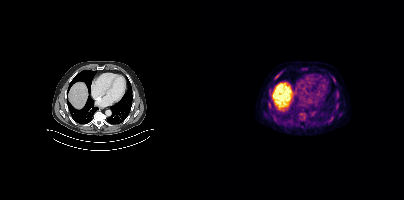
Coordinates are pixels of the whole 404×200 image, on the PET (right) panel. (showing 6 of 7 foci) PSMA-avid tumor lesion bounding boxes (x1, y1, x2, y2): x1=277 y1=71 x2=282 y2=76 / x1=332 y1=77 x2=335 y2=81. Small PSMA-avid foci (2 to 4 PET voxels across) near (center x, center y): (269, 103) / (331, 117) / (275, 78) / (337, 105).